Paired axial CT (left) and PSMA PET (right), 18F tracer. Acquired on Siemens Biograph mCT Flow 20. Slice 45 of 405.
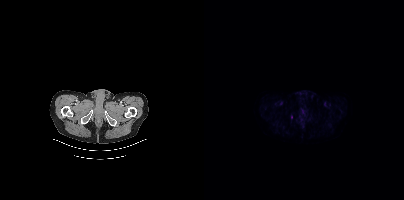
Coordinates are pixels of the whole 404×200 image, on the PET (right) panel. Small PSMA-avid focus (2 to 4 PET voxels across) near (center x, center y): (291, 116).